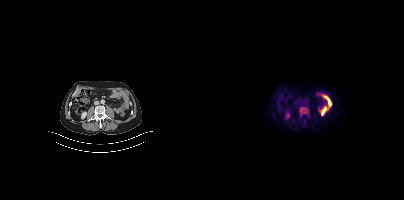
- Left: CT. Right: PSMA PET, same axial level, [18F]PSMA-1007 tracer
- slice 158 of 413
- PET matrix 200×200, 4.1 mm in-plane voxel size
Findings: Coordinates are pixels of the whole 404×200 image, on the PET (right) panel. (showing 1 of 2 foci) PSMA-avid tumor lesion bounding box (x1, y1, x2, y2): x1=300 y1=108 x2=306 y2=113.